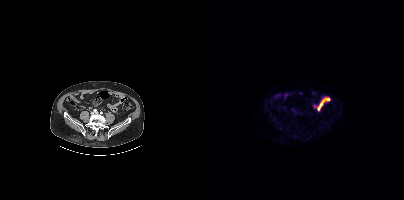
{"modality":"PSMA PET/CT","view":"axial","tracer":"[18F]PSMA-1007","image_size":[404,200],"boxes_on":"pet_panel","coord_format":"x0,y0,x1,y1","psma_avid_lesions":false}